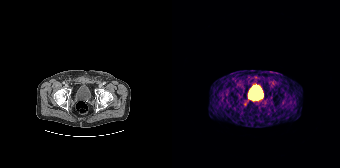
- Paired axial CT (left) and PSMA PET (right), 68Ga tracer
Findings: Coordinates are pixels of the whole 340×168 image, on the PET (right) panel. Small PSMA-avid focus (2 to 4 PET voxels across) near (center x, center y): (244, 103).